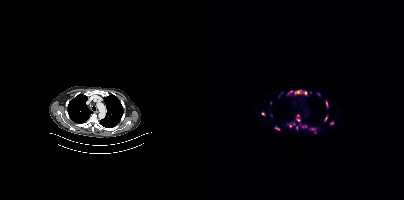
{"modality":"PSMA PET/CT","view":"axial","tracer":"[18F]PSMA-1007","image_size":[404,200],"boxes_on":"pet_panel","coord_format":"x0,y0,x1,y1","partial":true,"lesion_bboxes":[[295,90,306,94],[296,114,300,121],[326,100,328,108],[288,123,295,127],[310,128,315,130],[324,116,327,121],[287,91,292,94],[302,125,306,127],[275,127,279,130]],"small_foci_centers":[[331,123],[263,113],[296,127],[318,94],[270,102]]}